- Left: CT. Right: PSMA PET, same axial level, 18F tracer
- acquired on Siemens Biograph mCT Flow 20
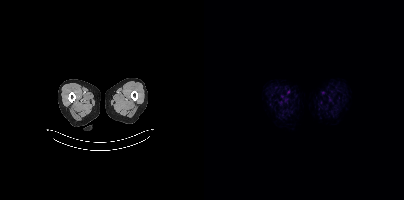
Findings: No tumor lesions annotated on this slice.